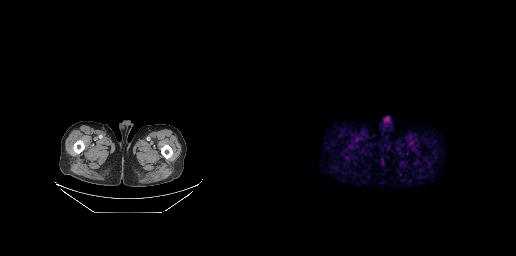
No tumor lesions annotated on this slice.